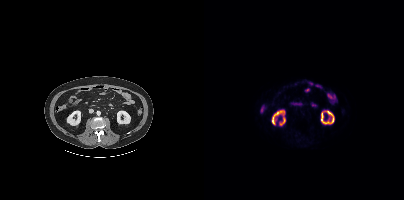
No tumor lesions annotated on this slice.